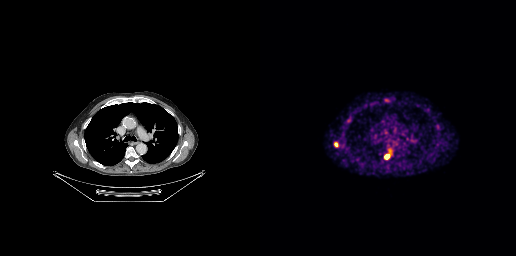
Findings: Coordinates are pixels of the whole 516×256 image, on the PET (right) panel. PSMA-avid tumor lesion bounding boxes (x0,y0,x1,y1): [385,154,389,158]; [347,117,350,122]; [334,142,337,146]. Small PSMA-avid focus (2 to 4 PET voxels across) near (center x, center y): (389, 150).
Technique: Two-panel axial: CT | PSMA PET, 68Ga tracer. PET matrix 256×256, 2.7 mm in-plane voxel size.